Paired axial CT (left) and PSMA PET (right), 18F-PSMA tracer. Slice 307 of 448. PET matrix 200×200, 4.1 mm in-plane voxel size.
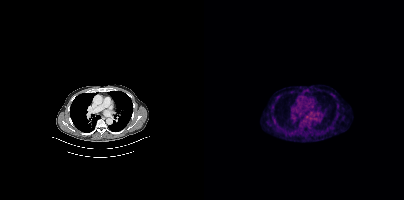
Negative for PSMA-avid disease on this slice.